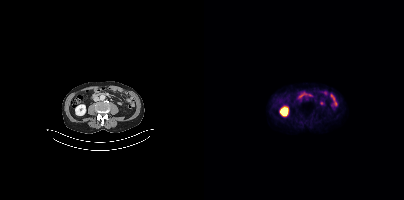
Paired axial CT (left) and PSMA PET (right), 18F-PSMA tracer. Slice position z = -761 mm. No tumor lesions annotated on this slice.